Two-panel axial: CT | PSMA PET, [18F]PSMA-1007 tracer. Acquired on Siemens Biograph mCT Flow 20. Slice position z = -632 mm. PET matrix 200×200, 4.1 mm in-plane voxel size.
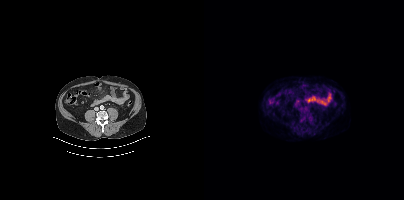
No tumor lesions annotated on this slice.